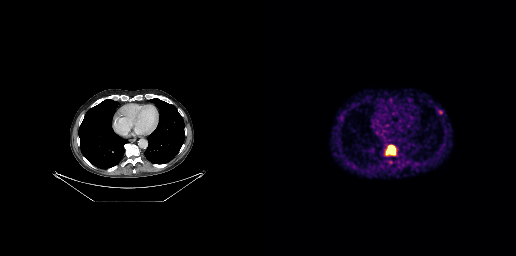
{"modality":"PSMA PET/CT","view":"axial","tracer":"68Ga-PSMA","image_size":[516,256],"boxes_on":"pet_panel","coord_format":"x0,y0,x1,y1","lesion_bboxes":[[385,146,395,155],[438,110,442,114]]}